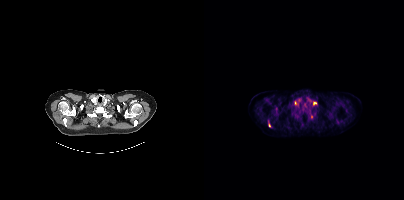
{"modality":"PSMA PET/CT","view":"axial","tracer":"18F-PSMA","image_size":[404,200],"boxes_on":"pet_panel","coord_format":"x0,y0,x1,y1","partial":true,"lesion_bboxes":[],"small_foci_centers":[[314,103],[311,116],[269,125]]}